Technique: Two-panel axial: CT | PSMA PET, 68Ga-PSMA tracer.
Note: Any black rectangle here is a de-identification mask.
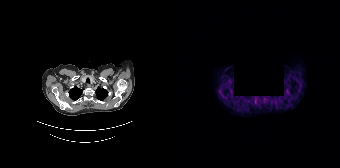
Findings: Coordinates are pixels of the whole 340×168 image, on the PET (right) panel. Small PSMA-avid focus (2 to 4 PET voxels across) near (center x, center y): (267, 99).